- privacy masking over the head, with the pixels inside a rectangle set to black
- Paired axial CT (left) and PSMA PET (right), [18F]PSMA-1007 tracer
- PET matrix 200×200, 4.1 mm in-plane voxel size
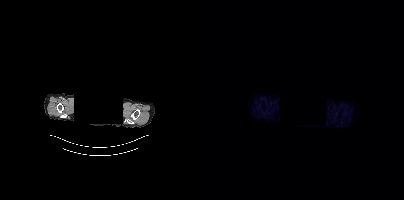
Findings: No PSMA-avid tumor lesions on this slice.